modality: PSMA PET/CT | tracer: 18F | view: axial
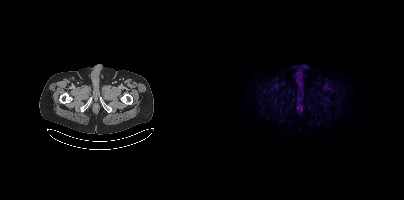
No PSMA-avid tumor lesions on this slice.